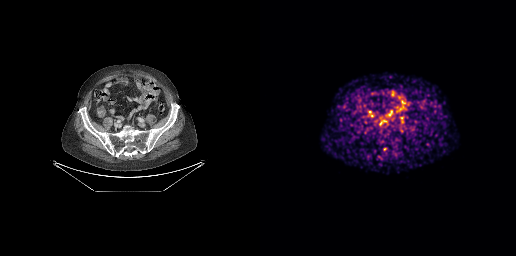
Paired axial CT (left) and PSMA PET (right), [68Ga]Ga-PSMA-11 tracer. PET matrix 256×256, 2.7 mm in-plane voxel size. Negative for PSMA-avid disease on this slice.